Left: CT. Right: PSMA PET, same axial level, 18F tracer. Acquired on Siemens Biograph mCT Flow 20. Slice 6 of 387. PET matrix 200×200, 4.1 mm in-plane voxel size.
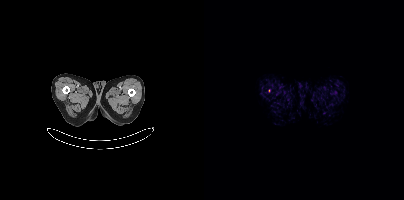
Only PSMA-avid lesion pieces thinner than 2 PET voxels on this slice (not listed).